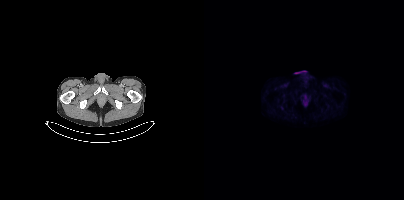
Findings: Negative for PSMA-avid disease on this slice.
- Paired axial CT (left) and PSMA PET (right), 18F tracer